Two-panel axial: CT | PSMA PET, 18F tracer.
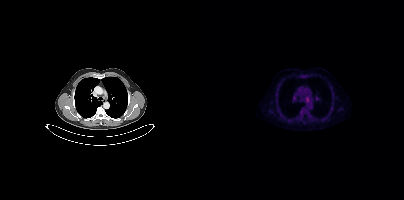
Coordinates are pixels of the whole 404×200 image, on the PET (right) panel. Small PSMA-avid focus (2 to 4 PET voxels across) near (center x, center y): (307, 98).